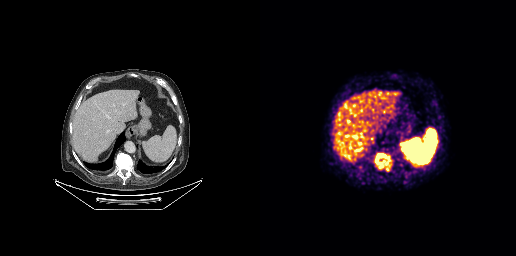
Coordinates are pixels of the whole 516×256 image, on the PET (right) panel. PSMA-avid tumor lesion bounding boxes:
| # | x0 | y0 | x1 | y1 |
|---|---|---|---|---|
| 1 | 375 | 153 | 391 | 170 |
Two-panel axial: CT | PSMA PET, 68Ga tracer.